Paired axial CT (left) and PSMA PET (right), 18F tracer. PET matrix 200×200, 4.1 mm in-plane voxel size.
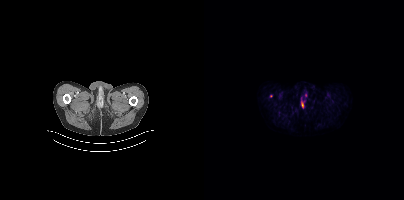
Coordinates are pixels of the whole 404×200 image, on the PET (right) panel. (showing 2 of 4 foci) PSMA-avid tumor lesion bounding box (x0,y0,x1,y1): [301,98,304,108]. Small PSMA-avid focus (2 to 4 PET voxels across) near (center x, center y): (305, 95).